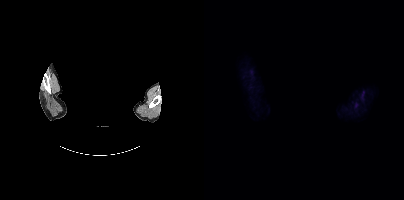
Findings: No PSMA-avid tumor lesions on this slice.
- Two-panel axial: CT | PSMA PET, [18F]PSMA-1007 tracer
- acquired on Siemens Biograph mCT Flow 20
- PET matrix 200×200, 4.1 mm in-plane voxel size
- a rectangular block over the head has been blanked out for de-identification